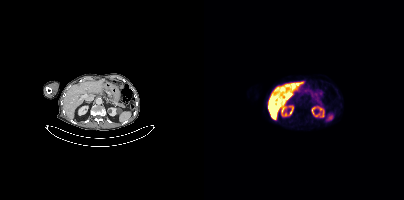
{"modality":"PSMA PET/CT","view":"axial","tracer":"18F-PSMA","image_size":[404,200],"boxes_on":"pet_panel","coord_format":"x0,y0,x1,y1","psma_avid_lesions":false}